Paired axial CT (left) and PSMA PET (right), 18F tracer. Slice position z = -860 mm.
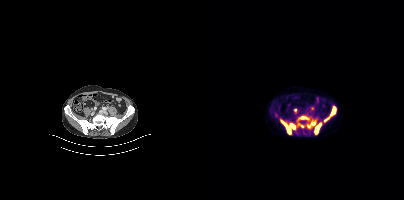
Coordinates are pixels of the whole 404×200 image, on the PET (right) panel. PSMA-avid tumor lesion bounding boxes (x0, y0)-(x1, y1): (281, 120)-(295, 134); (314, 123)-(321, 134); (330, 106)-(335, 115); (307, 121)-(315, 128); (299, 116)-(308, 119); (298, 123)-(303, 127); (324, 117)-(329, 121). Small PSMA-avid focus (2 to 4 PET voxels across) near (center x, center y): (295, 110).